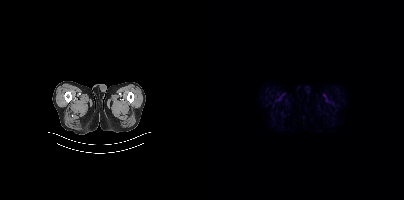
{"modality":"PSMA PET/CT","view":"axial","tracer":"18F-PSMA","image_size":[404,200],"boxes_on":"pet_panel","coord_format":"x0,y0,x1,y1","psma_avid_lesions":false}